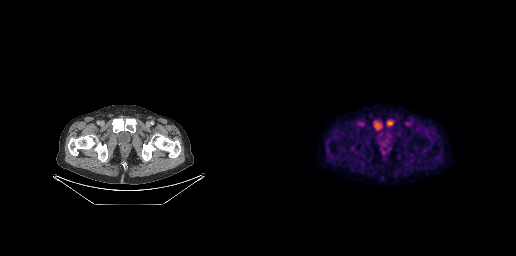
modality: PSMA PET/CT | tracer: 18F-PSMA | view: axial
Coordinates are pixels of the whole 516×256 image, on the PET (right) panel. PSMA-avid tumor lesion bounding boxes (x0, y0)-(x1, y1): (374, 120)-(382, 129) | (386, 120)-(393, 126).